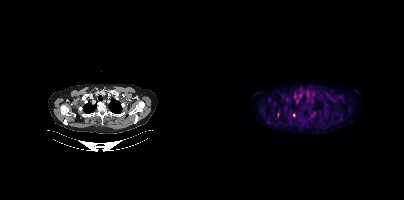
Coordinates are pixels of the whole 404×200 image, on the PET (right) panel. (showing 1 of 2 foci) Small PSMA-avid focus (2 to 4 PET voxels across) near (center x, center y): (294, 115).